The head region is masked for de-identification. Paired axial CT (left) and PSMA PET (right), [68Ga]Ga-PSMA-11 tracer.
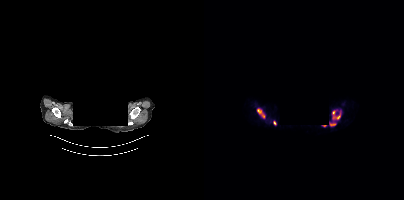
Coordinates are pixels of the whole 404×200 image, on the PET (right) panel. (showing 4 of 5 foci) PSMA-avid tumor lesion bounding boxes (x0, y0)-(x1, y1): (257, 108)-(265, 117) / (332, 111)-(340, 119) / (330, 122)-(336, 126). Small PSMA-avid focus (2 to 4 PET voxels across) near (center x, center y): (274, 123).